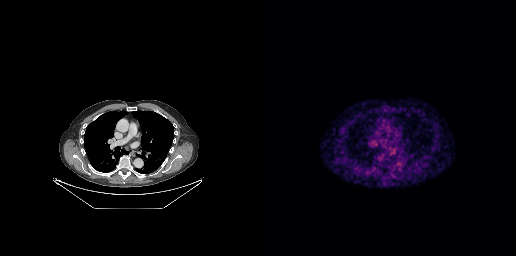
No PSMA-avid tumor lesions on this slice. Two-panel axial: CT | PSMA PET, 68Ga tracer. Slice 178 of 263.